Technique: Paired axial CT (left) and PSMA PET (right), 68Ga tracer. PET matrix 168×168, 4.1 mm in-plane voxel size.
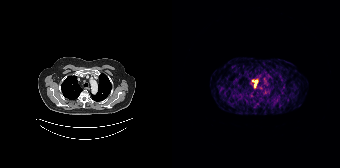
Findings: Coordinates are pixels of the whole 340×168 image, on the PET (right) panel. PSMA-avid tumor lesion bounding box (x1, y1, x2, y2): x1=254 y1=80 x2=257 y2=85. Small PSMA-avid focus (2 to 4 PET voxels across) near (center x, center y): (252, 80).